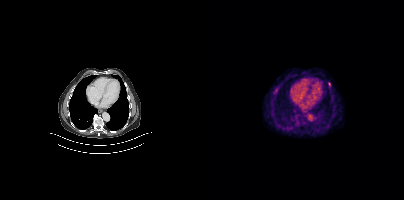
Coordinates are pixels of the whole 404×200 image, on the PET (right) panel. PSMA-avid tumor lesion bounding box (x0, y0)-(x1, y1): (328, 82)-(330, 87).